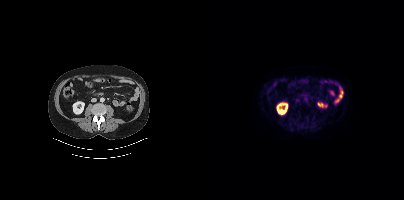
- Left: CT. Right: PSMA PET, same axial level, 18F tracer
Findings: Coordinates are pixels of the whole 404×200 image, on the PET (right) panel. Small PSMA-avid focus (2 to 4 PET voxels across) near (center x, center y): (307, 119).